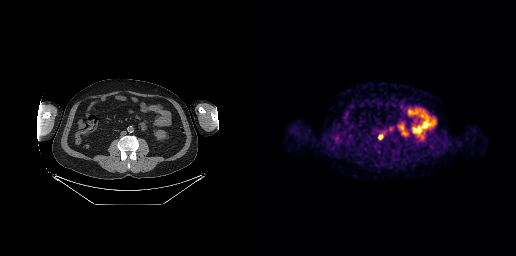
Coordinates are pixels of the whole 516×256 image, on the PET (right) panel. PSMA-avid tumor lesion bounding box (x0,y0,x1,y1): [378,135,382,139].